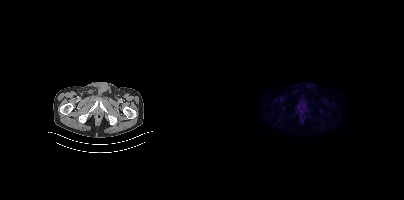
- Two-panel axial: CT | PSMA PET, 18F-PSMA tracer
- slice 41 of 411
Findings: No tumor lesions annotated on this slice.